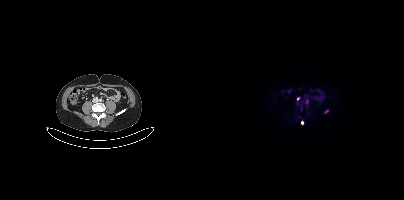
Coordinates are pixels of the whole 404×200 image, on the PET (right) panel. (showing 2 of 3 foci) Small PSMA-avid foci (2 to 4 PET voxels across) near (center x, center y): (298, 98), (306, 101). Two-panel axial: CT | PSMA PET, 68Ga-PSMA tracer. PET matrix 200×200, 4.1 mm in-plane voxel size.